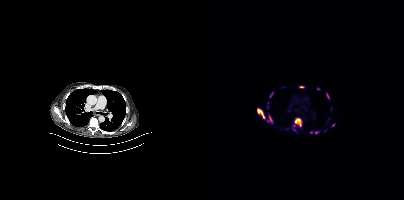
Coordinates are pixels of the whole 404×200 image, on the PET (right) panel. (showing 10 of 13 foci) PSMA-avid tumor lesion bounding boxes (x1, y1, x2, y2): x1=257 y1=108 x2=264 y2=118 | x1=295 y1=118 x2=301 y2=126 | x1=269 y1=116 x2=272 y2=122 | x1=270 y1=92 x2=273 y2=97 | x1=326 y1=94 x2=329 y2=98. Small PSMA-avid foci (2 to 4 PET voxels across) near (center x, center y): (316, 132) | (301, 86) | (294, 125) | (333, 125) | (294, 129).